Left: CT. Right: PSMA PET, same axial level, [18F]PSMA-1007 tracer. Acquired on Siemens Biograph mCT Flow 20. Slice 182 of 448. PET matrix 200×200, 4.1 mm in-plane voxel size.
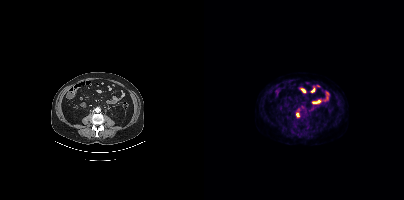
Coordinates are pixels of the whole 404×200 image, on the PET (right) panel. Small PSMA-avid foci (2 to 4 PET voxels across) near (center x, center y): (303, 107); (297, 114).